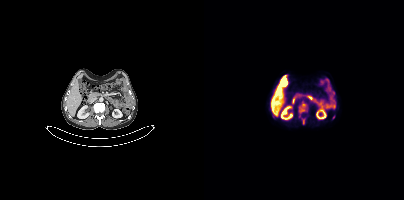
{"modality":"PSMA PET/CT","view":"axial","tracer":"[18F]PSMA-1007","image_size":[404,200],"boxes_on":"pet_panel","coord_format":"x0,y0,x1,y1","lesion_bboxes":[[299,102,307,113]],"small_foci_centers":[[299,115]]}